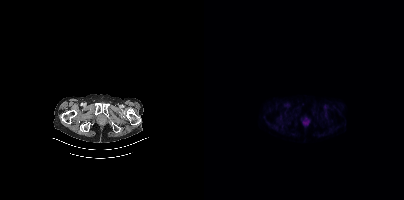
modality: PSMA PET/CT | tracer: 68Ga-PSMA | view: axial | PET matrix: 200×200
This slice has no annotated PSMA-avid lesion.